Technique: Left: CT. Right: PSMA PET, same axial level, [18F]PSMA-1007 tracer.
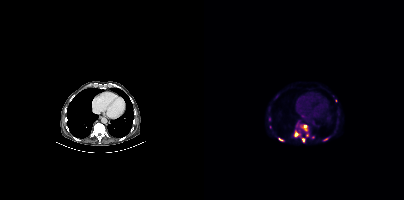
Findings: Coordinates are pixels of the whole 404×200 image, on the PET (right) panel. (showing 9 of 10 foci) PSMA-avid tumor lesion bounding boxes (x1, y1, x2, y2): x1=294 y1=130 x2=301 y2=136; x1=303 y1=125 x2=307 y2=131. Small PSMA-avid foci (2 to 4 PET voxels across) near (center x, center y): (325, 139); (303, 140); (280, 139); (301, 125); (270, 127); (335, 100); (307, 134).